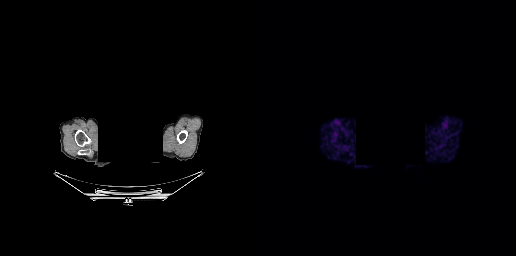
de-identification: head region blanked (face removed) | modality: PSMA PET/CT | tracer: [68Ga]Ga-PSMA-11 | view: axial | PET matrix: 256×256
No PSMA-avid tumor lesions on this slice.